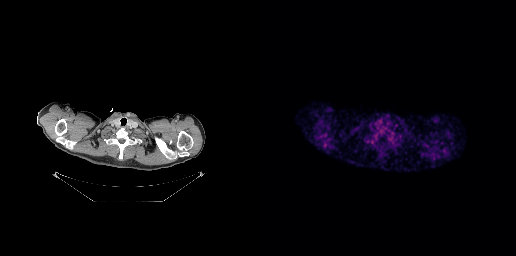
No tumor lesions annotated on this slice. Paired axial CT (left) and PSMA PET (right), [18F]PSMA-1007 tracer. Slice position z = -143 mm. PET matrix 256×256, 2.7 mm in-plane voxel size.